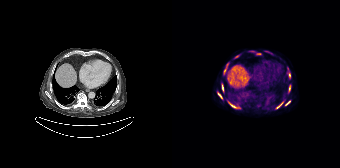
Coordinates are pixels of the whole 340×168 image, on the PET (right) panel. (showing 8 of 9 foci) PSMA-avid tumor lesion bounding boxes (x0, y0)-(x1, y1): (228, 101)-(240, 108); (217, 92)-(222, 98); (276, 102)-(283, 108); (222, 84)-(223, 91); (289, 85)-(290, 91); (285, 101)-(290, 105); (224, 69)-(225, 74). Small PSMA-avid focus (2 to 4 PET voxels across) near (center x, center y): (289, 74). Left: CT. Right: PSMA PET, same axial level, 18F tracer. Slice 106 of 165.